- Paired axial CT (left) and PSMA PET (right), [18F]PSMA-1007 tracer
- acquired on Siemens Biograph mCT Flow 20
- slice 431 of 435
- PET matrix 200×200, 4.1 mm in-plane voxel size
- a rectangular block over the head has been blanked out for de-identification
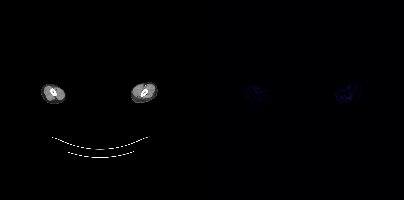
Findings: No PSMA-avid tumor lesions on this slice.